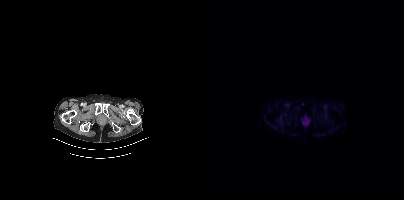
modality: PSMA PET/CT | tracer: 68Ga | view: axial
Coordinates are pixels of the whole 404×200 image, on the PET (right) panel. Small PSMA-avid focus (2 to 4 PET voxels across) near (center x, center y): (302, 103).